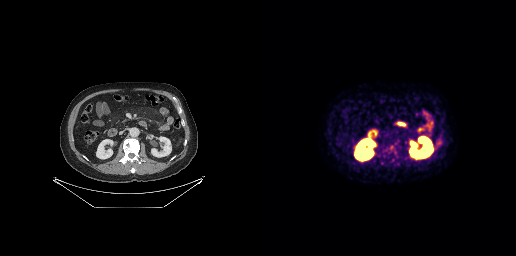
Coordinates are pixels of the whole 516×256 image, on the PET (right) panel. Small PSMA-avid focus (2 to 4 PET voxels across) near (center x, center y): (391, 147).
modality: PSMA PET/CT | tracer: [68Ga]Ga-PSMA-11 | view: axial | PET matrix: 256×256